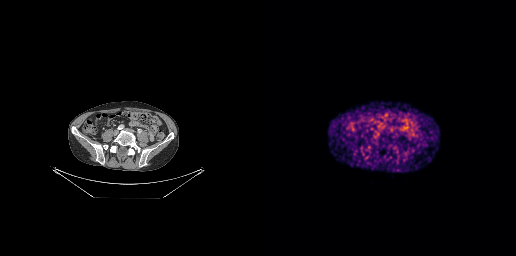
Findings: This slice has no annotated PSMA-avid lesion.
- Paired axial CT (left) and PSMA PET (right), 68Ga-PSMA tracer
- acquired on GE Discovery 690
- PET matrix 256×256, 2.7 mm in-plane voxel size